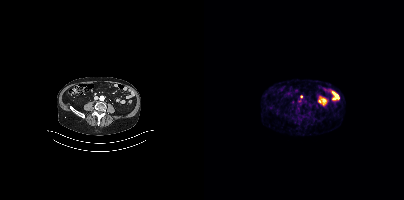
Two-panel axial: CT | PSMA PET, [68Ga]Ga-PSMA-11 tracer. Acquired on Siemens Biograph mCT Flow 20. Slice position z = -1356 mm. Coordinates are pixels of the whole 404×200 image, on the PET (right) panel. (showing 1 of 2 foci) Small PSMA-avid focus (2 to 4 PET voxels across) near (center x, center y): (301, 97).